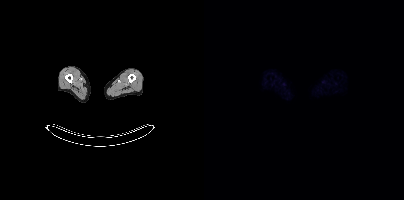
{"image_size":[404,200],"boxes_on":"pet_panel","coord_format":"x0,y0,x1,y1","psma_avid_lesions":false,"modality":"PSMA PET/CT","view":"axial","tracer":"18F"}